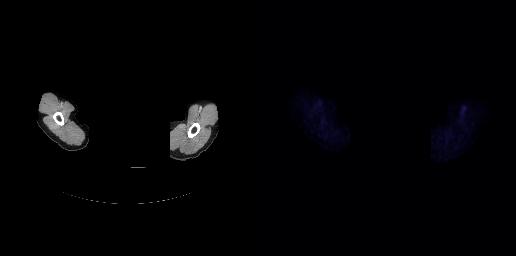
{"modality":"PSMA PET/CT","view":"axial","tracer":"[18F]PSMA-1007","image_size":[516,256],"boxes_on":"pet_panel","coord_format":"x0,y0,x1,y1","redaction":"head region blanked (face removed)","psma_avid_lesions":false}